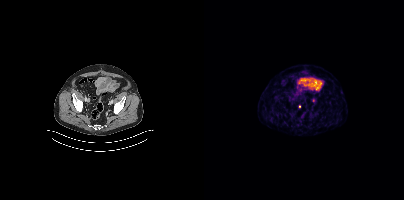
Coordinates are pixels of the whole 404×200 image, on the PET (right) panel. Small PSMA-avid foci (2 to 4 PET voxels across) near (center x, center y): (313, 100) | (299, 106).